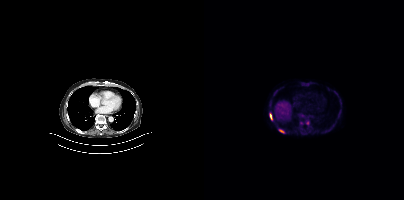
Left: CT. Right: PSMA PET, same axial level, 18F-PSMA tracer. Acquired on Siemens Biograph mCT Flow 20. Slice 239 of 401. PET matrix 200×200, 4.1 mm in-plane voxel size.
Coordinates are pixels of the whole 404×200 image, on the PET (right) panel. PSMA-avid tumor lesion bounding boxes:
| # | x0 | y0 | x1 | y1 |
|---|---|---|---|---|
| 1 | 278 | 129 | 284 | 133 |
| 2 | 270 | 114 | 271 | 119 |
Small PSMA-avid focus (2 to 4 PET voxels across) near (center x, center y): (307, 122).